Two-panel axial: CT | PSMA PET, 18F tracer. Acquired on GE Discovery 690. PET matrix 256×256, 2.7 mm in-plane voxel size. A rectangle over the head was blacked out to remove identifiable facial features.
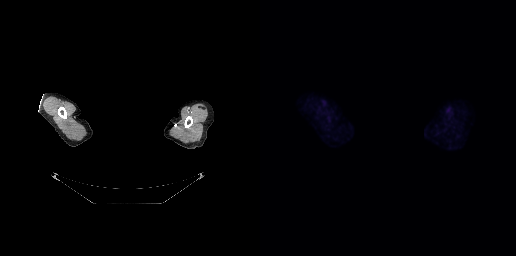
No PSMA-avid tumor lesions on this slice.